Technique: Two-panel axial: CT | PSMA PET, [18F]PSMA-1007 tracer. PET matrix 200×200, 4.1 mm in-plane voxel size.
Note: A rectangular region was set to black for de-identification.
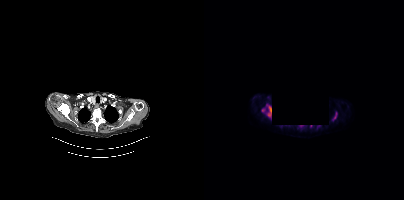
Findings: Coordinates are pixels of the whole 404×200 image, on the PET (right) panel. PSMA-avid tumor lesion bounding boxes (x0, y0)-(x1, y1): (266, 104)-(271, 119); (262, 108)-(265, 112); (333, 112)-(336, 120). Small PSMA-avid foci (2 to 4 PET voxels across) near (center x, center y): (311, 126); (319, 126).